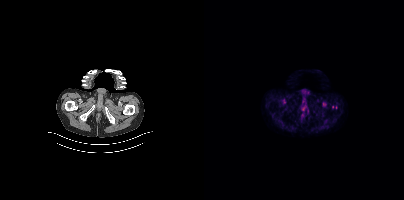
Only PSMA-avid lesion pieces thinner than 2 PET voxels on this slice (not listed).